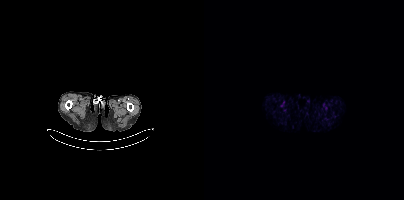
Paired axial CT (left) and PSMA PET (right), 18F tracer. PET matrix 200×200, 4.1 mm in-plane voxel size. No tumor lesions annotated on this slice.